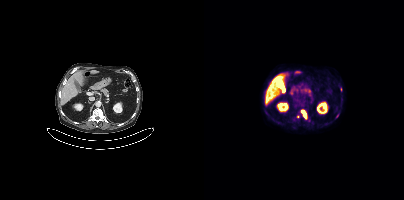
Coordinates are pixels of the whole 404×200 image, on the PET (right) panel. (showing 2 of 4 foci) PSMA-avid tumor lesion bounding box (x0,y0,x1,y1): [301,110,306,119]. Small PSMA-avid focus (2 to 4 PET voxels across) near (center x, center y): (297, 116).